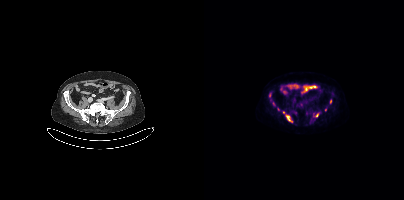
modality: PSMA PET/CT | tracer: 18F | view: axial | PET matrix: 200×200
Coordinates are pixels of the whole 404×200 image, on the PET (right) panel. (showing 5 of 8 foci) PSMA-avid tumor lesion bounding boxes (x0, y0)-(x1, y1): (286, 115)-(292, 122); (269, 93)-(271, 97). Small PSMA-avid foci (2 to 4 PET voxels across) near (center x, center y): (330, 101); (325, 109); (316, 115).